Paired axial CT (left) and PSMA PET (right), 18F-PSMA tracer. Acquired on Siemens Biograph mCT Flow 20. Slice 323 of 401.
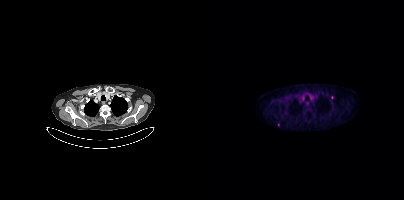
Coordinates are pixels of the whole 404×200 image, on the PET (right) panel. Small PSMA-avid focus (2 to 4 PET voxels across) near (center x, center y): (278, 124).